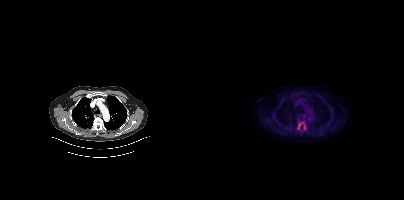
{"modality":"PSMA PET/CT","view":"axial","tracer":"[18F]PSMA-1007","image_size":[404,200],"boxes_on":"pet_panel","coord_format":"x0,y0,x1,y1","lesion_bboxes":[[297,122,305,129]]}